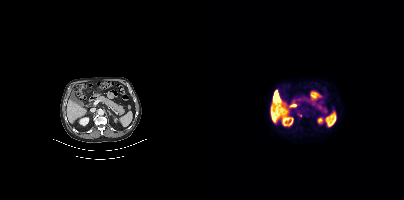
Coordinates are pixels of the whole 404×200 image, on the PET (right) panel. Small PSMA-avid focus (2 to 4 PET voxels across) near (center x, center y): (299, 115). Left: CT. Right: PSMA PET, same axial level, [18F]PSMA-1007 tracer.